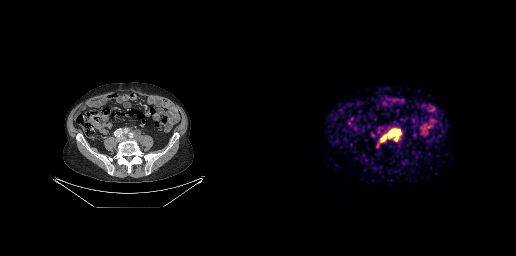
Coordinates are pixels of the whole 516×256 image, on the PET (right) panel. (showing 3 of 4 foci) PSMA-avid tumor lesion bounding boxes (x0, y0)-(x1, y1): (387, 129)-(401, 137); (381, 136)-(385, 141). Small PSMA-avid focus (2 to 4 PET voxels across) near (center x, center y): (396, 139).
modality: PSMA PET/CT | tracer: [68Ga]Ga-PSMA-11 | view: axial